Left: CT. Right: PSMA PET, same axial level, [18F]PSMA-1007 tracer. Slice position z = -1454 mm.
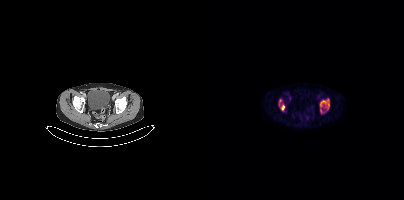
Coordinates are pixels of the whole 404×200 image, on the PET (right) panel. PSMA-avid tumor lesion bounding boxes (x0, y0)-(x1, y1): (320, 98)-(329, 113) | (279, 99)-(285, 111).